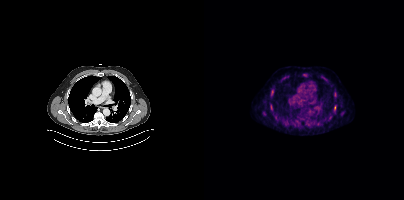
- Left: CT. Right: PSMA PET, same axial level, 18F tracer
- slice position z = 1612 mm
- PET matrix 200×200, 4.1 mm in-plane voxel size
Findings: Coordinates are pixels of the whole 404×200 image, on the PET (right) panel. (showing 5 of 6 foci) PSMA-avid tumor lesion bounding box (x0, y0)-(x1, y1): (334, 106)-(335, 110). Small PSMA-avid foci (2 to 4 PET voxels across) near (center x, center y): (272, 91); (284, 78); (271, 108); (334, 93).